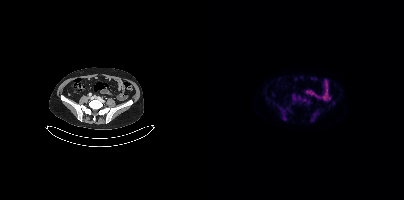
Technique: Paired axial CT (left) and PSMA PET (right), 18F-PSMA tracer. acquired on Siemens Biograph mCT Flow 20. PET matrix 200×200, 4.1 mm in-plane voxel size.
Findings: No tumor lesions annotated on this slice.